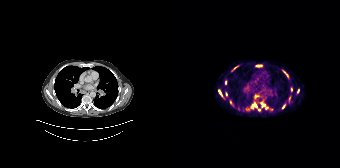
Coordinates are pixels of the whole 340×168 image, on the PET (right) panel. (showing 15 of 18 foci) PSMA-avid tumor lesion bounding boxes (x1, y1, x2, y2): x1=218 y1=89 x2=224 y2=98 / x1=250 y1=102 x2=257 y2=108 / x1=260 y1=102 x2=268 y2=109 / x1=288 y1=96 x2=291 y2=101 / x1=256 y1=65 x2=262 y2=66 / x1=284 y1=71 x2=288 y2=77 / x1=232 y1=66 x2=238 y2=71 / x1=225 y1=92 x2=227 y2=96 / x1=282 y1=104 x2=285 y2=108. Small PSMA-avid foci (2 to 4 PET voxels across) near (center x, center y): (270, 109) / (291, 89) / (256, 96) / (259, 109) / (225, 82) / (230, 102).